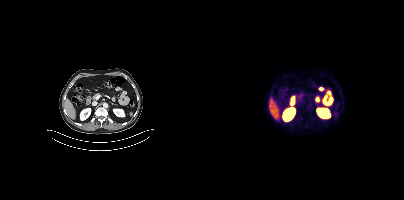
{"modality":"PSMA PET/CT","view":"axial","tracer":"68Ga-PSMA","image_size":[404,200],"boxes_on":"pet_panel","coord_format":"x0,y0,x1,y1","psma_avid_lesions":false}